Left: CT. Right: PSMA PET, same axial level, 18F tracer. Acquired on Siemens Biograph mCT Flow 20.
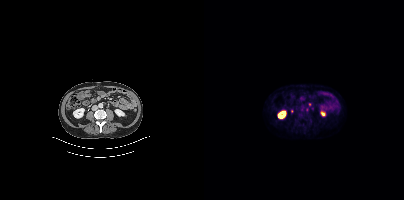
Coordinates are pixels of the whole 404×200 image, on the PET (right) panel. Small PSMA-avid focus (2 to 4 PET voxels across) near (center x, center y): (309, 104).